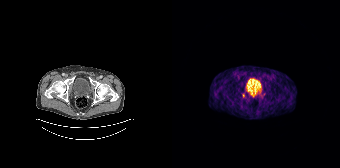
Coordinates are pixels of the whole 340×168 image, on the PET (right) panel. PSMA-avid tumor lesion bounding box (x1, y1, x2, y2): x1=242 y1=93 x2=244 y2=97.
modality: PSMA PET/CT | tracer: [68Ga]Ga-PSMA-11 | view: axial | PET matrix: 168×168